modality: PSMA PET/CT | tracer: 68Ga | view: axial
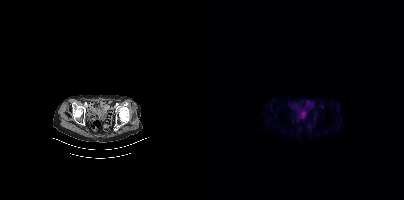
No PSMA-avid tumor lesions on this slice.